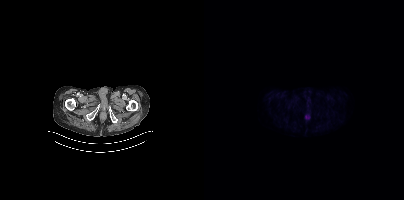
No tumor lesions annotated on this slice.